- Two-panel axial: CT | PSMA PET, 68Ga-PSMA tracer
- PET matrix 256×256, 2.7 mm in-plane voxel size
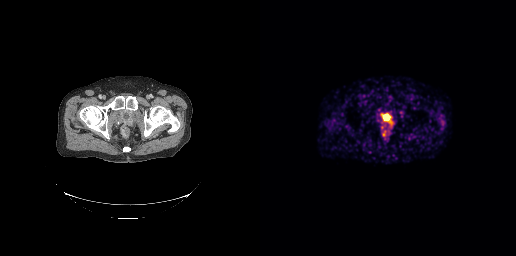
Findings: Coordinates are pixels of the whole 516×256 image, on the PET (right) panel. PSMA-avid tumor lesion bounding box (x0, y0)-(x1, y1): (382, 114)-(390, 120).